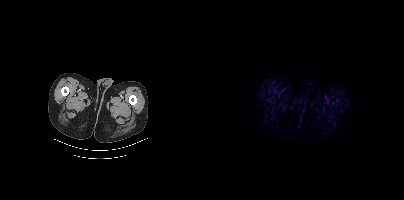
{"modality":"PSMA PET/CT","view":"axial","tracer":"18F","image_size":[404,200],"boxes_on":"pet_panel","coord_format":"x0,y0,x1,y1","psma_avid_lesions":false}